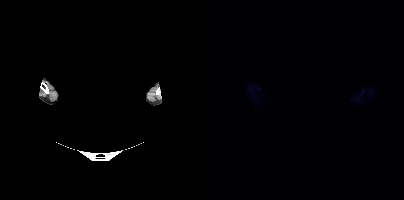
A rectangle over the head was blacked out to remove identifiable facial features.
No PSMA-avid tumor lesions on this slice.